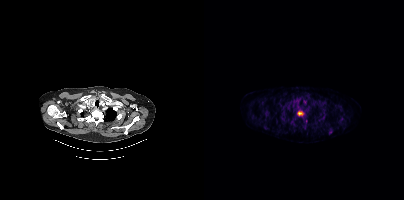
Coordinates are pixels of the whole 404×200 image, on the PET (right) panel. PSMA-avid tumor lesion bounding boxes:
| # | x0 | y0 | x1 | y1 |
|---|---|---|---|---|
| 1 | 298 | 111 | 302 | 115 |
| 2 | 329 | 129 | 332 | 134 |
Two-panel axial: CT | PSMA PET, [18F]PSMA-1007 tracer. Acquired on Siemens Biograph mCT Flow 20. Slice position z = -355 mm. PET matrix 200×200, 4.1 mm in-plane voxel size.